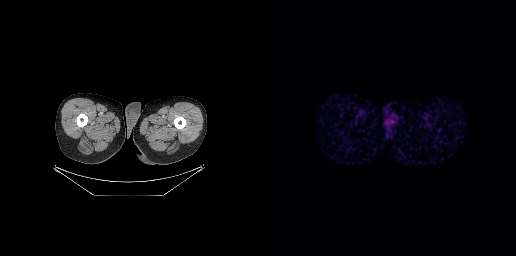
{"modality":"PSMA PET/CT","view":"axial","tracer":"68Ga-PSMA","image_size":[516,256],"boxes_on":"pet_panel","coord_format":"x0,y0,x1,y1","psma_avid_lesions":false}